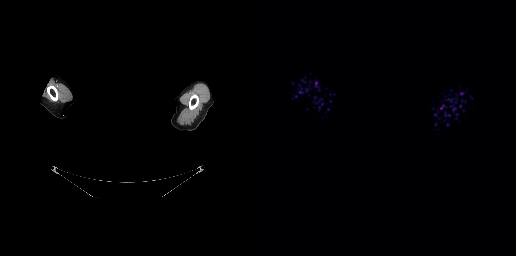
deidentification: face masked with black rectangle | modality: PSMA PET/CT | tracer: 18F-PSMA | view: axial
Negative for PSMA-avid disease on this slice.